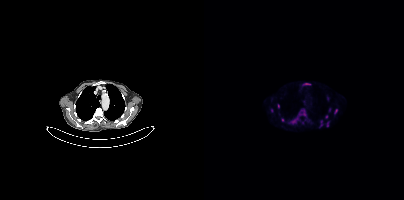
- Two-panel axial: CT | PSMA PET, 18F-PSMA tracer
- slice 267 of 354
- PET matrix 200×200, 4.1 mm in-plane voxel size
Findings: Coordinates are pixels of the whole 404×200 image, on the PET (right) panel. (showing 10 of 12 foci) PSMA-avid tumor lesion bounding boxes (x0, y0)-(x1, y1): (335, 109)-(337, 113); (327, 122)-(328, 126); (305, 83)-(310, 84). Small PSMA-avid foci (2 to 4 PET voxels across) near (center x, center y): (293, 121); (278, 106); (304, 114); (326, 116); (282, 119); (321, 124); (321, 121).